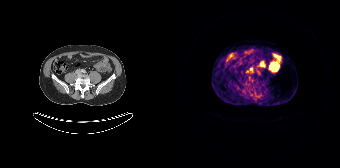
Paired axial CT (left) and PSMA PET (right), [68Ga]Ga-PSMA-11 tracer. Acquired on Siemens Biograph 64-4R TruePoint. Slice position z = 1226 mm.
Coordinates are pixels of the whole 340×168 image, on the PET (right) panel. PSMA-avid tumor lesion bounding boxes:
| # | x0 | y0 | x1 | y1 |
|---|---|---|---|---|
| 1 | 250 | 67 | 252 | 72 |